modality: PSMA PET/CT | tracer: 18F-PSMA | view: axial
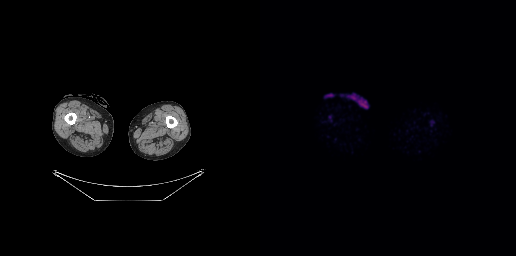
No tumor lesions annotated on this slice.